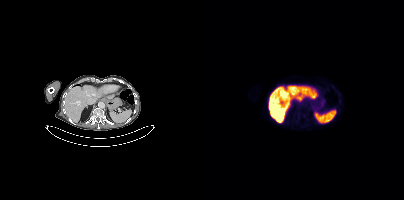
Negative for PSMA-avid disease on this slice. Paired axial CT (left) and PSMA PET (right), 18F-PSMA tracer. PET matrix 200×200, 4.1 mm in-plane voxel size.